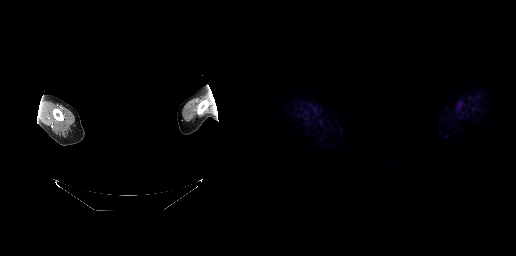
A rectangle over the head was blacked out to remove identifiable facial features. Two-panel axial: CT | PSMA PET, [68Ga]Ga-PSMA-11 tracer. Acquired on GE Discovery 690. PET matrix 256×256, 2.7 mm in-plane voxel size. Negative for PSMA-avid disease on this slice.